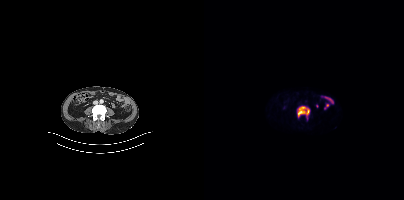
{"modality":"PSMA PET/CT","view":"axial","tracer":"[18F]PSMA-1007","image_size":[404,200],"boxes_on":"pet_panel","coord_format":"x0,y0,x1,y1","lesion_bboxes":[[297,106,309,119]]}